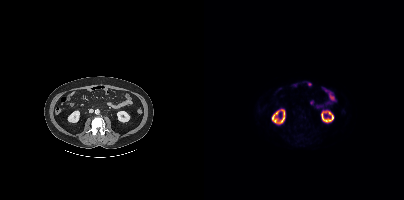
No tumor lesions annotated on this slice.